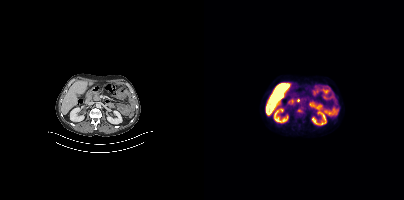
Coordinates are pixels of the whole 404×200 image, on the PET (right) panel. Small PSMA-avid focus (2 to 4 PET voxels across) near (center x, center y): (299, 110). Paired axial CT (left) and PSMA PET (right), 18F tracer. Acquired on Siemens Biograph mCT Flow 20.